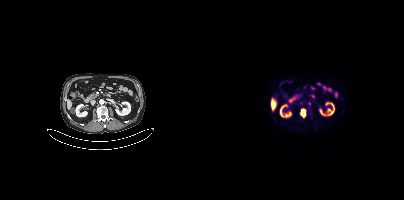
Left: CT. Right: PSMA PET, same axial level, 18F tracer. Slice 183 of 403. Coordinates are pixels of the whole 404×200 image, on the PET (right) panel. Small PSMA-avid foci (2 to 4 PET voxels across) near (center x, center y): (309, 103) | (304, 115).